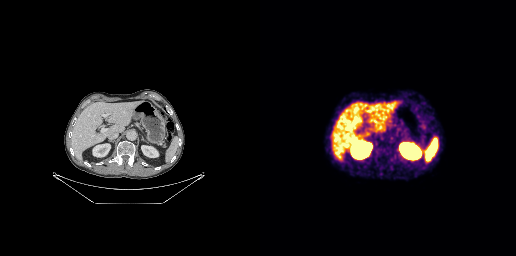
Two-panel axial: CT | PSMA PET, 68Ga-PSMA tracer. Slice position z = -577 mm. PET matrix 256×256, 2.7 mm in-plane voxel size.
Coordinates are pixels of the whole 516×256 image, on the PET (right) panel. PSMA-avid tumor lesion bounding boxes:
| # | x0 | y0 | x1 | y1 |
|---|---|---|---|---|
| 1 | 390 | 137 | 393 | 142 |
Small PSMA-avid focus (2 to 4 PET voxels across) near (center x, center y): (382, 137).